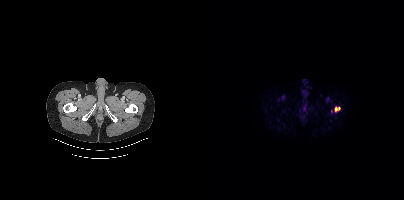
modality: PSMA PET/CT | tracer: [18F]PSMA-1007 | view: axial | PET matrix: 200×200
Coordinates are pixels of the whole 404×200 image, on the PET (right) panel. PSMA-avid tumor lesion bounding box (x1, y1, x2, y2): x1=334 y1=106 x2=340 y2=112. Small PSMA-avid focus (2 to 4 PET voxels across) near (center x, center y): (331, 111).